modality: PSMA PET/CT | tracer: 18F | view: axial | PET matrix: 200×200
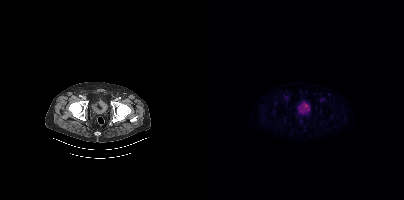
No tumor lesions annotated on this slice.